Privacy masking over the head, with the pixels inside a rectangle set to black. Two-panel axial: CT | PSMA PET, 18F tracer. Slice 391 of 421. PET matrix 200×200, 4.1 mm in-plane voxel size.
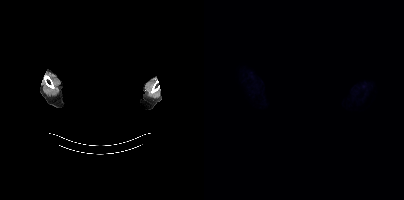
No tumor lesions annotated on this slice.